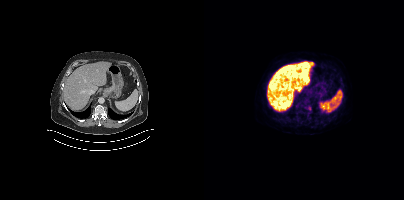
Coordinates are pixels of the whole 404×200 image, on the PET (right) panel. PSMA-avid tumor lesion bounding box (x1, y1, x2, y2): x1=305 y1=106 x2=311 y2=110.
modality: PSMA PET/CT | tracer: [18F]PSMA-1007 | view: axial